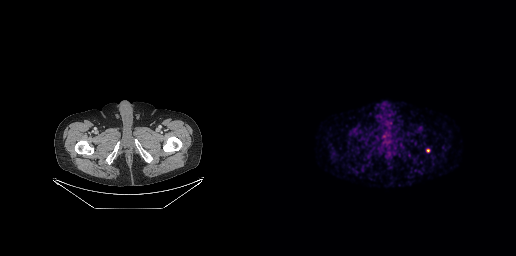
modality: PSMA PET/CT | tracer: [68Ga]Ga-PSMA-11 | view: axial
Coordinates are pixels of the whole 516×256 image, on the PET (right) panel. Small PSMA-avid focus (2 to 4 PET voxels across) near (center x, center y): (428, 150).